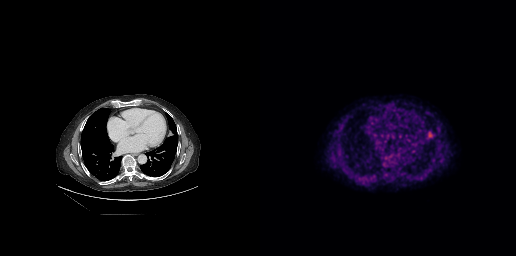
Coordinates are pixels of the whole 516×256 image, on the PET (right) panel. (showing 1 of 2 foci) PSMA-avid tumor lesion bounding box (x0,y0,x1,y1): [370,174,377,181]. Left: CT. Right: PSMA PET, same axial level, [18F]PSMA-1007 tracer. Acquired on GE Discovery 690. Slice position z = -274 mm. PET matrix 256×256, 2.7 mm in-plane voxel size.